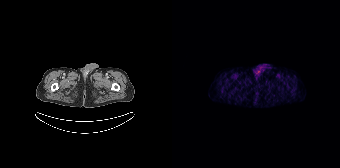
{"modality":"PSMA PET/CT","view":"axial","tracer":"[68Ga]Ga-PSMA-11","image_size":[340,168],"boxes_on":"pet_panel","coord_format":"x0,y0,x1,y1","psma_avid_lesions":false}